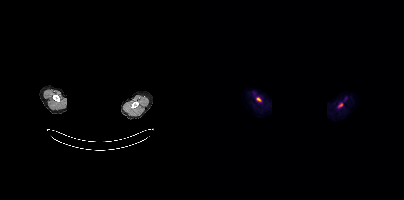
Coordinates are pixels of the whole 404×200 image, on the PET (right) panel. Small PSMA-avid focus (2 to 4 PET voxels across) near (center x, center y): (258, 99). A rectangular block over the head has been blanked out for de-identification. Two-panel axial: CT | PSMA PET, 18F-PSMA tracer. Slice position z = -346 mm.